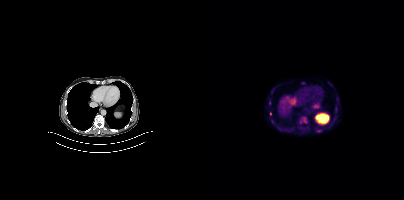
Coordinates are pixels of the whole 404×200 image, on the PET (right) panel. PSMA-avid tumor lesion bounding boxes (x1, y1, x2, y2): x1=300 y1=118 x2=305 y2=122 | x1=335 y1=107 x2=336 y2=111. Small PSMA-avid foci (2 to 4 PET voxels across) near (center x, center y): (269, 102) | (303, 82) | (270, 113).